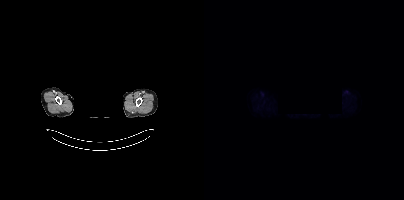
The head region is masked for de-identification. Left: CT. Right: PSMA PET, same axial level, [18F]PSMA-1007 tracer. Acquired on Siemens Biograph mCT Flow 20. Slice position z = -867 mm. This slice has no annotated PSMA-avid lesion.